Two-panel axial: CT | PSMA PET, 68Ga tracer. Acquired on Siemens Biograph 64-4R TruePoint. Slice 136 of 165.
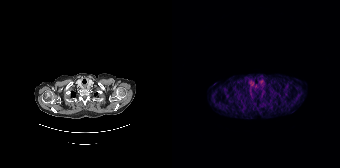
This slice has no annotated PSMA-avid lesion.